Paired axial CT (left) and PSMA PET (right), 68Ga-PSMA tracer. Acquired on Siemens Biograph 64-4R TruePoint.
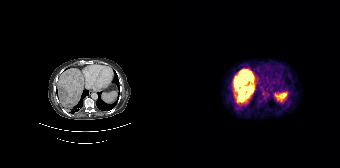
Coordinates are pixels of the whole 340×168 image, on the PET (right) panel. (showing 1 of 2 foci) PSMA-avid tumor lesion bounding box (x0,y0,x1,y1): [234,70,254,102].